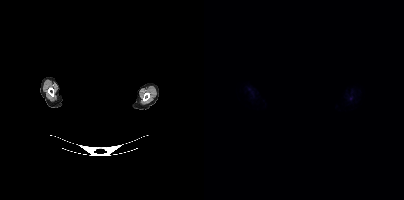
- Left: CT. Right: PSMA PET, same axial level, 18F tracer
- PET matrix 200×200, 4.1 mm in-plane voxel size
- face de-identified by blanking a block of the head
Findings: No PSMA-avid tumor lesions on this slice.